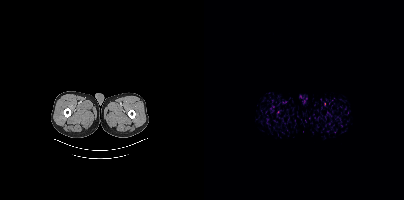
Negative for PSMA-avid disease on this slice.